Head region blanked for anonymization (face removed). Left: CT. Right: PSMA PET, same axial level, 18F tracer. PET matrix 200×200, 4.1 mm in-plane voxel size.
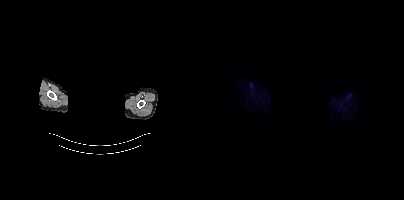
No PSMA-avid tumor lesions on this slice.